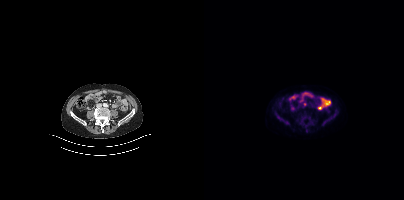
Coordinates are pixels of the whole 404×200 image, on the PET (right) panel. Small PSMA-avid focus (2 to 4 PET voxels across) near (center x, center y): (304, 104). Two-panel axial: CT | PSMA PET, 18F-PSMA tracer. Acquired on Siemens Biograph mCT Flow 20. Slice position z = -651 mm.